De-identified by setting a box covering the face to black before release.
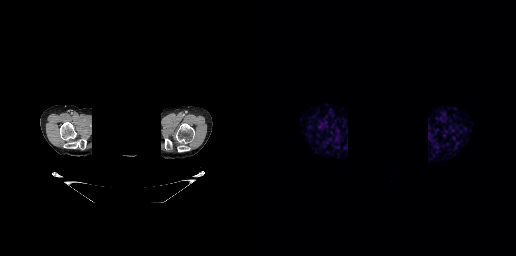
This slice has no annotated PSMA-avid lesion.